modality: PSMA PET/CT | tracer: 18F-PSMA | view: axial
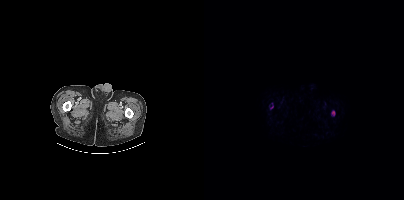
Coordinates are pixels of the whole 404×200 image, on the PET (right) panel. (showing 2 of 3 foci) PSMA-avid tumor lesion bounding boxes (x1, y1, x2, y2): x1=331 y1=110 x2=335 y2=115; x1=270 y1=105 x2=273 y2=109.